Two-panel axial: CT | PSMA PET, 18F tracer. Acquired on Siemens Biograph mCT Flow 20.
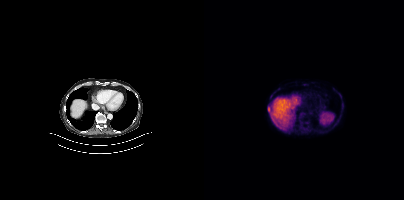
Coordinates are pixels of the whole 404×200 image, on the PET (right) panel. PSMA-avid tumor lesion bounding boxes (partial; 1 more focus not listed):
| # | x0 | y0 | x1 | y1 |
|---|---|---|---|---|
| 1 | 300 | 113 | 305 | 118 |
| 2 | 268 | 107 | 269 | 111 |
Small PSMA-avid focus (2 to 4 PET voxels across) near (center x, center y): (301, 121).